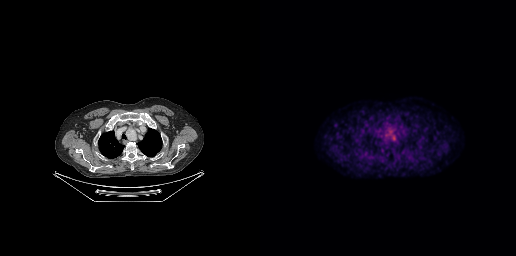
Two-panel axial: CT | PSMA PET, 18F-PSMA tracer. Acquired on GE Discovery 690. PET matrix 256×256, 2.7 mm in-plane voxel size.
Coordinates are pixels of the whole 516×256 image, on the PET (right) panel. PSMA-avid tumor lesion bounding boxes:
| # | x0 | y0 | x1 | y1 |
|---|---|---|---|---|
| 1 | 385 | 128 | 395 | 140 |